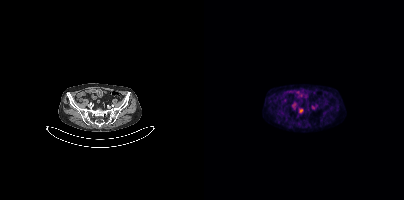
Findings: Coordinates are pixels of the whole 404×200 image, on the PET (right) panel. Small PSMA-avid focus (2 to 4 PET voxels across) near (center x, center y): (301, 110).
Technique: Two-panel axial: CT | PSMA PET, 18F tracer.